modality: PSMA PET/CT | tracer: [18F]PSMA-1007 | view: axial | PET matrix: 200×200
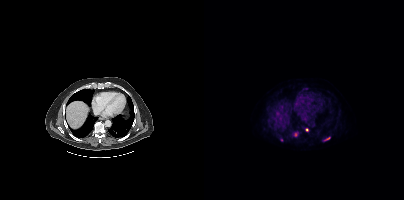
Coordinates are pixels of the whole 404×200 image, on the PET (right) panel. PSMA-avid tumor lesion bounding boxes (x0, y0)-(x1, y1): (323, 137)-(329, 141); (294, 132)-(297, 136). Small PSMA-avid foci (2 to 4 PET voxels across) near (center x, center y): (306, 129); (281, 140).